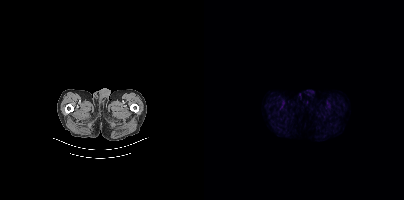
modality: PSMA PET/CT | tracer: 18F | view: axial
No tumor lesions annotated on this slice.